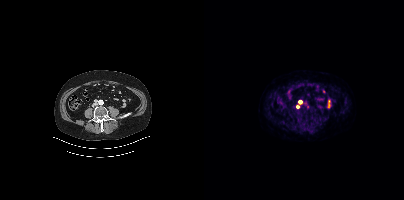
Coordinates are pixels of the whole 404×200 image, on the PET (right) panel. Small PSMA-avid foci (2 to 4 PET voxels across) near (center x, center y): (300, 101); (297, 106).